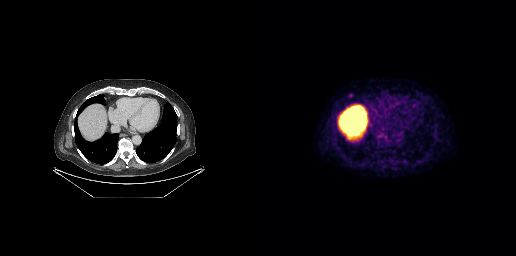
- Left: CT. Right: PSMA PET, same axial level, [18F]PSMA-1007 tracer
- slice 208 of 299
Findings: Coordinates are pixels of the whole 516×256 image, on the PET (right) panel. Small PSMA-avid focus (2 to 4 PET voxels across) near (center x, center y): (350, 94).